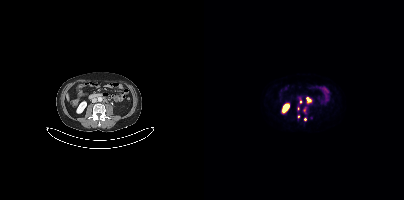
{"modality":"PSMA PET/CT","view":"axial","tracer":"[68Ga]Ga-PSMA-11","image_size":[404,200],"boxes_on":"pet_panel","coord_format":"x0,y0,x1,y1","partial":true,"lesion_bboxes":[[304,107,306,111]],"small_foci_centers":[[308,99],[300,101],[298,108],[311,118],[298,116]]}